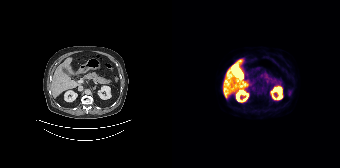
Paired axial CT (left) and PSMA PET (right), 18F-PSMA tracer. Slice position z = -1276 mm. PET matrix 168×168, 4.1 mm in-plane voxel size. No tumor lesions annotated on this slice.